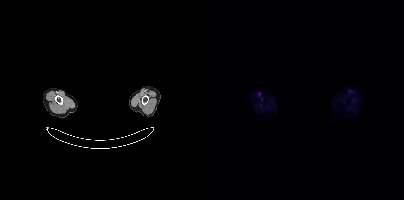
The head region is masked for de-identification. Left: CT. Right: PSMA PET, same axial level, 18F tracer. Slice position z = -1078 mm. PET matrix 200×200, 4.1 mm in-plane voxel size. This slice has no annotated PSMA-avid lesion.